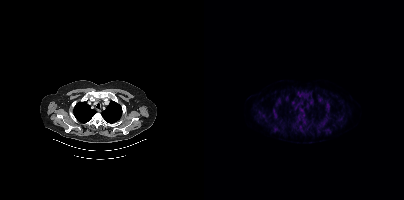
Coordinates are pixels of the whole 404×200 image, on the PET (right) panel. (showing 11 of 13 foci) PSMA-avid tumor lesion bounding boxes (x0,y0,x1,y1): [296,91,307,97]; [299,113,303,121]; [326,101,329,110]; [273,108,277,116]; [319,121,323,125]. Small PSMA-avid foci (2 to 4 PET voxels across) near (center x, center y): (263, 116); (275, 129); (279, 100); (328, 129); (287, 98); (320, 100).